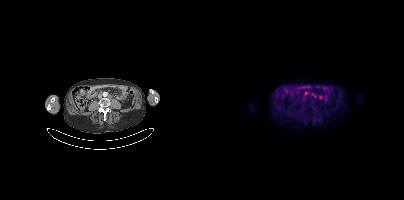
Paired axial CT (left) and PSMA PET (right), 18F-PSMA tracer. PET matrix 200×200, 4.1 mm in-plane voxel size. Coordinates are pixels of the whole 404×200 image, on the PET (right) panel. PSMA-avid tumor lesion bounding box (x0, y0)-(x1, y1): (304, 91)-(308, 95). Small PSMA-avid foci (2 to 4 PET voxels across) near (center x, center y): (302, 99); (313, 95).